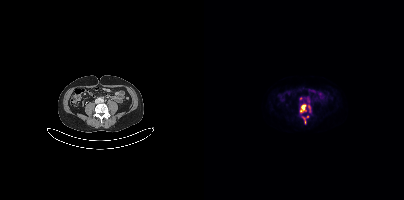
modality: PSMA PET/CT | tracer: [18F]PSMA-1007 | view: axial
Coordinates are pixels of the whole 404×200 image, on the PET (right) panel. PSMA-avid tumor lesion bounding boxes (x0,y0,x1,y1): [300,104,305,112]; [308,106,310,112]. Small PSMA-avid foci (2 to 4 PET voxels across) near (center x, center y): (303, 117); (301, 98); (307, 116).